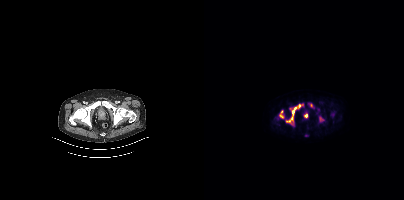
{"modality":"PSMA PET/CT","view":"axial","tracer":"[18F]PSMA-1007","image_size":[404,200],"boxes_on":"pet_panel","coord_format":"x0,y0,x1,y1","partial":true,"lesion_bboxes":[[286,107,296,122],[310,103,312,107]],"small_foci_centers":[[305,115],[321,118],[281,116],[299,105],[281,111]]}